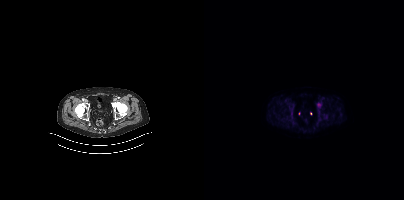
Findings: Negative for PSMA-avid disease on this slice.
- Paired axial CT (left) and PSMA PET (right), [18F]PSMA-1007 tracer
- acquired on Siemens Biograph mCT Flow 20
- PET matrix 200×200, 4.1 mm in-plane voxel size